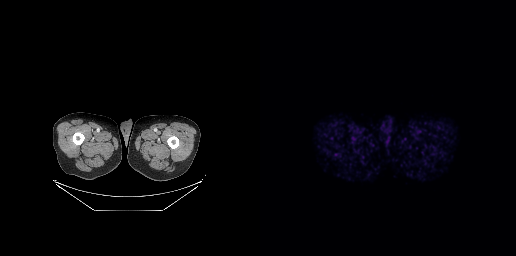
Findings: No tumor lesions annotated on this slice.
Technique: Left: CT. Right: PSMA PET, same axial level, [68Ga]Ga-PSMA-11 tracer. acquired on GE Discovery 690.